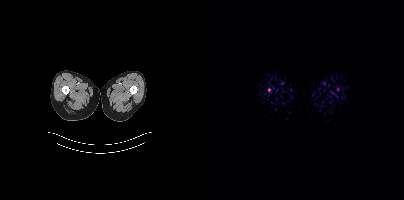
Coordinates are pixels of the whole 404×200 image, on the PET (right) panel. (showing 1 of 2 foci) Small PSMA-avid focus (2 to 4 PET voxels across) near (center x, center y): (269, 89). Left: CT. Right: PSMA PET, same axial level, 18F tracer.